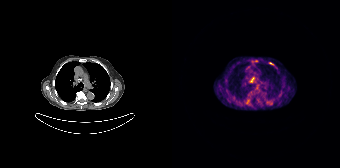
Coordinates are pixels of the whole 340×168 image, on the PET (right) panel. (showing 5 of 8 foci) PSMA-avid tumor lesion bounding boxes (x1, y1, x2, y2): x1=249 y1=76 x2=254 y2=82 / x1=244 y1=98 x2=249 y2=104 / x1=251 y1=60 x2=258 y2=62. Small PSMA-avid foci (2 to 4 PET voxels across) near (center x, center y): (258, 100) / (271, 103).